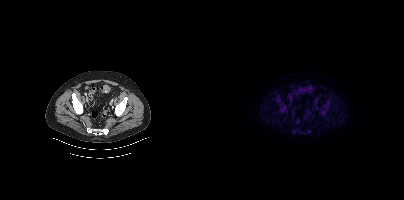
Two-panel axial: CT | PSMA PET, 18F tracer. Slice position z = -1333 mm.
Coordinates are pixels of the whole 404×200 image, on the PET (right) panel. PSMA-avid tumor lesion bounding boxes (partial; 1 more focus not listed):
| # | x0 | y0 | x1 | y1 |
|---|---|---|---|---|
| 1 | 320 | 108 | 326 | 115 |
| 2 | 279 | 107 | 286 | 112 |
| 3 | 276 | 95 | 280 | 103 |
| 4 | 307 | 129 | 311 | 133 |
Small PSMA-avid focus (2 to 4 PET voxels across) near (center x, center y): (327, 103).